A rectangular block over the head has been blanked out for de-identification. Paired axial CT (left) and PSMA PET (right), 18F-PSMA tracer. Slice position z = -310 mm. PET matrix 200×200, 4.1 mm in-plane voxel size.
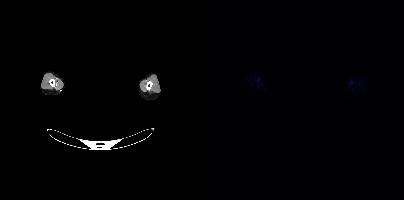
Negative for PSMA-avid disease on this slice.